Paired axial CT (left) and PSMA PET (right), [68Ga]Ga-PSMA-11 tracer. Slice position z = -1165 mm.
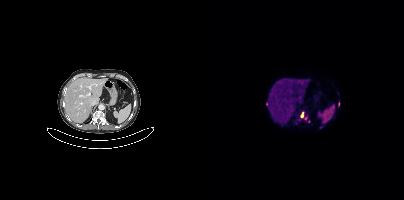
Coordinates are pixels of the whole 404×200 image, on the PET (right) panel. PSMA-avid tumor lesion bounding boxes (x0, y0)-(x1, y1): (301, 112)-(307, 120); (338, 102)-(339, 106). Small PSMA-avid foci (2 to 4 PET voxels across) near (center x, center y): (321, 127); (266, 104).